modality: PSMA PET/CT | tracer: [18F]PSMA-1007 | view: axial
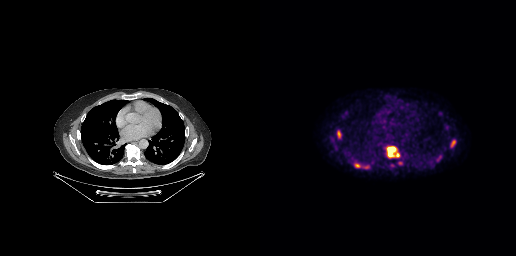
Coordinates are pixels of the whole 516×256 image, on the PET (right) panel. PSMA-avid tumor lesion bounding boxes (x0, y0)-(x1, y1): (387, 146)-(399, 157); (450, 140)-(455, 147); (354, 163)-(361, 167); (337, 131)-(341, 137); (438, 156)-(440, 160).